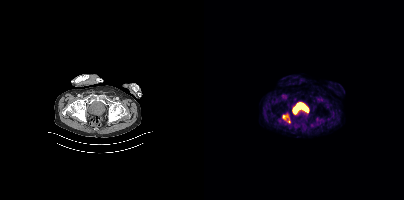
modality: PSMA PET/CT | tracer: 18F | view: axial
Coordinates are pixels of the whole 404×200 image, on the PET (right) panel. PSMA-avid tumor lesion bounding box (x0, y0)-(x1, y1): (283, 115)-(288, 119). Small PSMA-avid focus (2 to 4 PET voxels across) near (center x, center y): (289, 120).